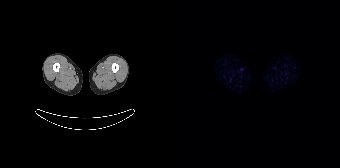
modality: PSMA PET/CT | tracer: 18F-PSMA | view: axial | PET matrix: 168×168
No tumor lesions annotated on this slice.